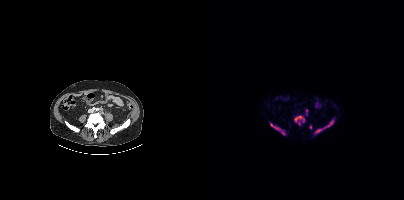
Coordinates are pixels of the whole 404×200 image, on the PET (right) panel. (showing 6 of 7 foci) PSMA-avid tumor lesion bounding boxes (x0, y0)-(x1, y1): (315, 118)-(334, 134) | (294, 115)-(304, 125) | (270, 124)-(280, 130). Small PSMA-avid foci (2 to 4 PET voxels across) near (center x, center y): (282, 133) | (306, 110) | (310, 127).